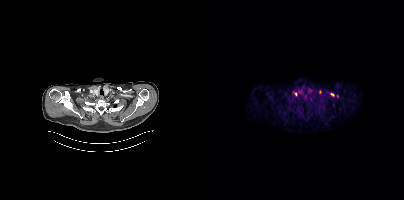
Paired axial CT (left) and PSMA PET (right), 68Ga-PSMA tracer. PET matrix 200×200, 4.1 mm in-plane voxel size. Coordinates are pixels of the whole 404×200 image, on the PET (right) panel. Small PSMA-avid foci (2 to 4 PET voxels across) near (center x, center y): (320, 91) (295, 94) (332, 94).